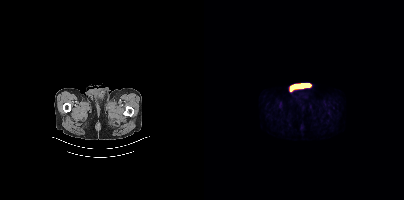
{"image_size":[404,200],"boxes_on":"pet_panel","coord_format":"x0,y0,x1,y1","psma_avid_lesions":false,"modality":"PSMA PET/CT","view":"axial","tracer":"[18F]PSMA-1007"}